Two-panel axial: CT | PSMA PET, 18F tracer. Slice position z = 104 mm. An anonymization step blacked out a rectangle in this scan.
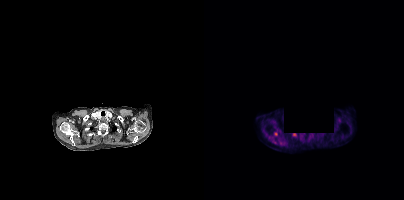
Coordinates are pixels of the whole 404×200 image, on the PET (right) panel. Small PSMA-avid foci (2 to 4 PET voxels across) near (center x, center y): (294, 134) / (275, 133) / (311, 135).